- Paired axial CT (left) and PSMA PET (right), 18F-PSMA tracer
- PET matrix 200×200, 4.1 mm in-plane voxel size
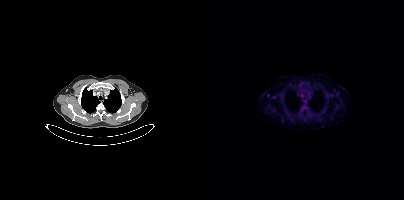
Findings: Only PSMA-avid lesion pieces thinner than 2 PET voxels on this slice (not listed).